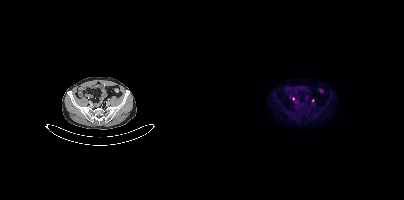
- Left: CT. Right: PSMA PET, same axial level, 18F-PSMA tracer
- slice position z = -1570 mm
Findings: Coordinates are pixels of the whole 404×200 image, on the PET (right) panel. (showing 1 of 2 foci) Small PSMA-avid focus (2 to 4 PET voxels across) near (center x, center y): (312, 100).